modality: PSMA PET/CT | tracer: 18F-PSMA | view: axial | PET matrix: 200×200
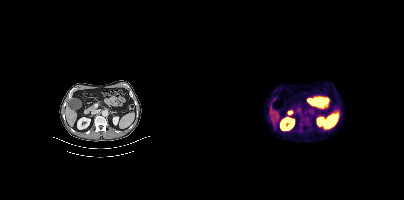
Coordinates are pixels of the whole 404×200 image, on the PET (right) panel. PSMA-avid tumor lesion bounding box (x0,y0,x1,y1): [299,115,311,126].